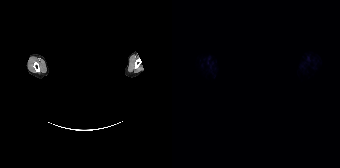
This slice has no annotated PSMA-avid lesion.
modality: PSMA PET/CT | tracer: 18F-PSMA | view: axial | redaction: facial region redacted